Left: CT. Right: PSMA PET, same axial level, 18F tracer. PET matrix 200×200, 4.1 mm in-plane voxel size.
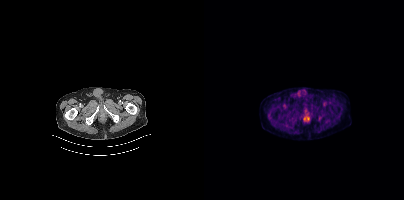
No tumor lesions annotated on this slice.